modality: PSMA PET/CT | tracer: [18F]PSMA-1007 | view: axial | PET matrix: 200×200
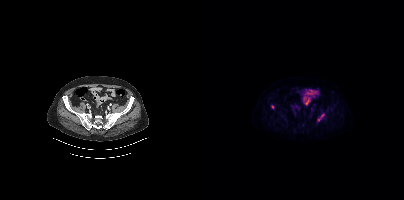
Coordinates are pixels of the whole 404×200 image, on the PET (right) panel. (showing 3 of 4 foci) Small PSMA-avid foci (2 to 4 PET voxels across) near (center x, center y): (272, 106) (322, 115) (318, 119).